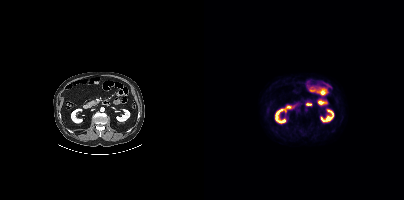
- Left: CT. Right: PSMA PET, same axial level, 18F-PSMA tracer
- acquired on Siemens Biograph mCT Flow 20
- PET matrix 200×200, 4.1 mm in-plane voxel size
Findings: No tumor lesions annotated on this slice.